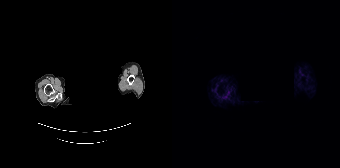
The face region was removed for patient privacy by blanking a rectangle over the head. Left: CT. Right: PSMA PET, same axial level, 68Ga tracer. Slice position z = -966 mm. PET matrix 168×168, 4.1 mm in-plane voxel size. No PSMA-avid tumor lesions on this slice.